- Paired axial CT (left) and PSMA PET (right), [18F]PSMA-1007 tracer
- PET matrix 200×200, 4.1 mm in-plane voxel size
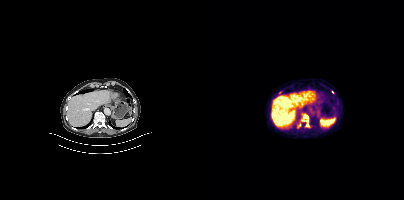
Findings: Coordinates are pixels of the whole 404×200 image, on the PET (right) panel. (showing 4 of 5 foci) PSMA-avid tumor lesion bounding box (x1, y1, x2, y2): x1=303 y1=114 x2=309 y2=127. Small PSMA-avid foci (2 to 4 PET voxels across) near (center x, center y): (332, 92); (300, 125); (272, 100).